- Paired axial CT (left) and PSMA PET (right), 18F-PSMA tracer
- acquired on Siemens Biograph mCT Flow 20
- slice 669 of 963
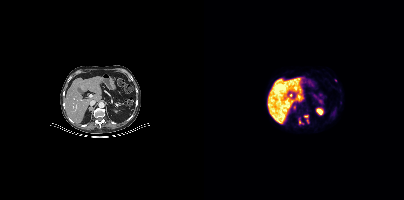
Findings: Coordinates are pixels of the whole 404×200 image, on the PET (right) panel. (showing 1 of 3 foci) Small PSMA-avid focus (2 to 4 PET voxels across) near (center x, center y): (305, 115).